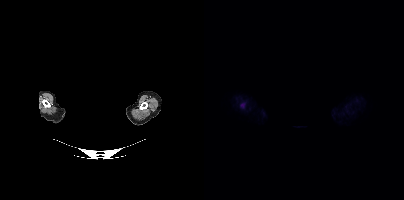
Coordinates are pixels of the whole 404×200 image, on the PET (right) panel. PSMA-avid tumor lesion bounding box (x1, y1, x2, y2): x1=240 y1=103 x2=244 y2=108.
Privacy masking over the head, with the pixels inside a rectangle set to black.